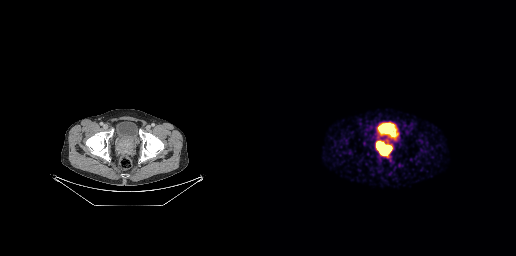
{"modality":"PSMA PET/CT","view":"axial","tracer":"[68Ga]Ga-PSMA-11","image_size":[516,256],"boxes_on":"pet_panel","coord_format":"x0,y0,x1,y1","lesion_bboxes":[[376,141,392,154]],"small_foci_centers":[[394,138]]}